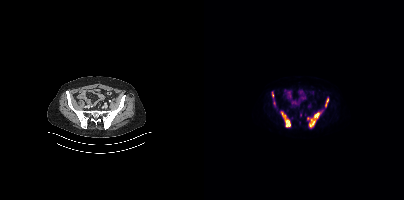
Technique: Two-panel axial: CT | PSMA PET, 18F tracer. slice position z = -1382 mm.
Findings: Coordinates are pixels of the whole 404×200 image, on the PET (right) panel. (showing 5 of 6 foci) PSMA-avid tumor lesion bounding boxes (x1, y1, x2, y2): x1=281 y1=111 x2=290 y2=127 | x1=309 y1=113 x2=319 y2=126 | x1=325 y1=99 x2=328 y2=106 | x1=272 y1=92 x2=273 y2=97. Small PSMA-avid focus (2 to 4 PET voxels across) near (center x, center y): (274, 103).